- Left: CT. Right: PSMA PET, same axial level, 18F-PSMA tracer
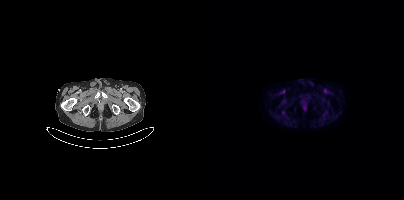
Findings: Negative for PSMA-avid disease on this slice.